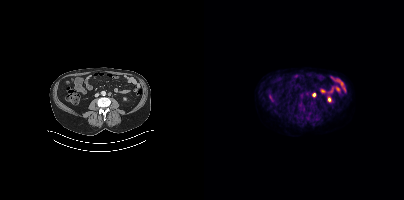
Two-panel axial: CT | PSMA PET, [18F]PSMA-1007 tracer. PET matrix 200×200, 4.1 mm in-plane voxel size. Coordinates are pixels of the whole 404×200 image, on the PET (right) panel. Small PSMA-avid focus (2 to 4 PET voxels across) near (center x, center y): (314, 95).